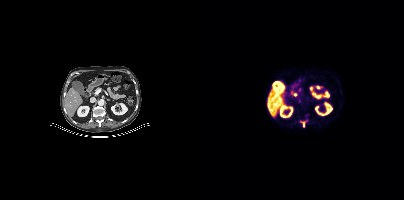
- Left: CT. Right: PSMA PET, same axial level, [18F]PSMA-1007 tracer
- slice position z = -689 mm
- PET matrix 200×200, 4.1 mm in-plane voxel size
Findings: Coordinates are pixels of the whole 404×200 image, on the PET (right) panel. PSMA-avid tumor lesion bounding box (x1, y1, x2, y2): x1=301 y1=121 x2=304 y2=127.